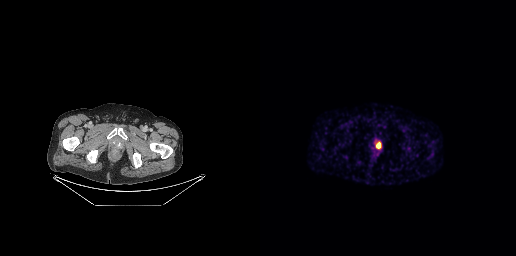
Coordinates are pixels of the whole 516×256 image, on the PET (right) panel. PSMA-avid tumor lesion bounding box (x0, y0)-(x1, y1): (376, 142)-(380, 148).